- Left: CT. Right: PSMA PET, same axial level, 68Ga tracer
- acquired on Siemens Biograph mCT Flow 20
- slice 222 of 403
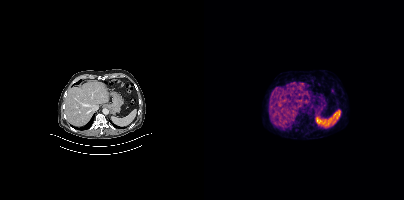
Findings: No tumor lesions annotated on this slice.